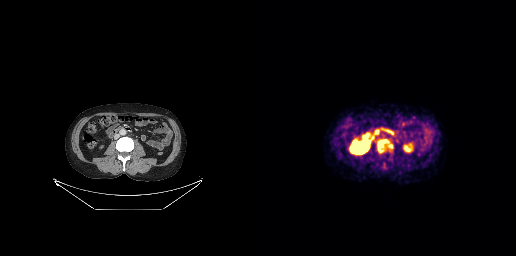
Findings: Coordinates are pixels of the whole 516×256 image, on the PET (right) panel. PSMA-avid tumor lesion bounding box (x0,y0,x1,y1): [377,139,393,152].
- Paired axial CT (left) and PSMA PET (right), 18F-PSMA tracer